Two-panel axial: CT | PSMA PET, [18F]PSMA-1007 tracer. PET matrix 200×200, 4.1 mm in-plane voxel size.
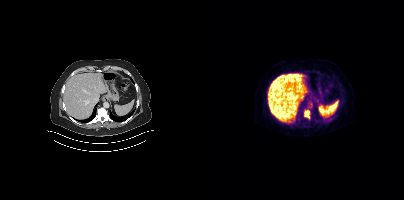
Coordinates are pixels of the whole 404×200 image, on the PET (right) panel. PSMA-avid tumor lesion bounding boxes:
| # | x0 | y0 | x1 | y1 |
|---|---|---|---|---|
| 1 | 304 | 110 | 309 | 118 |